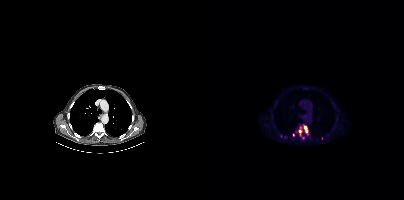
{"modality":"PSMA PET/CT","view":"axial","tracer":"18F-PSMA","image_size":[404,200],"boxes_on":"pet_panel","coord_format":"x0,y0,x1,y1","partial":true,"lesion_bboxes":[[304,126,308,132]],"small_foci_centers":[[299,131],[303,138],[281,136],[300,127],[307,134],[293,134]]}